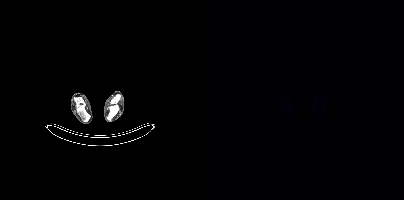
Negative for PSMA-avid disease on this slice.
modality: PSMA PET/CT | tracer: 18F-PSMA | view: axial | PET matrix: 200×200